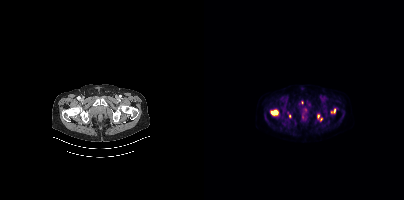
Two-panel axial: CT | PSMA PET, 18F tracer. Slice position z = -1543 mm. PET matrix 200×200, 4.1 mm in-plane voxel size.
Coordinates are pixels of the whole 404×200 image, on the PET (right) panel. PSMA-avid tumor lesion bounding boxes (partial; 3 more foci not listed):
| # | x0 | y0 | x1 | y1 |
|---|---|---|---|---|
| 1 | 270 | 109 | 278 | 115 |
| 2 | 331 | 108 | 335 | 113 |
| 3 | 287 | 112 | 290 | 117 |
Small PSMA-avid foci (2 to 4 PET voxels across) near (center x, center y): (318, 116); (302, 102).